Left: CT. Right: PSMA PET, same axial level, [68Ga]Ga-PSMA-11 tracer.
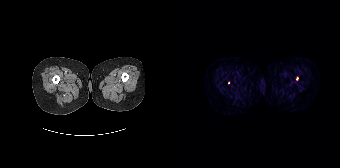
Coordinates are pixels of the whole 340×168 image, on the PET (right) panel. PSMA-avid tumor lesion bounding box (x0, y0)-(x1, y1): (296, 76)-(298, 80). Small PSMA-avid focus (2 to 4 PET voxels across) near (center x, center y): (228, 82).